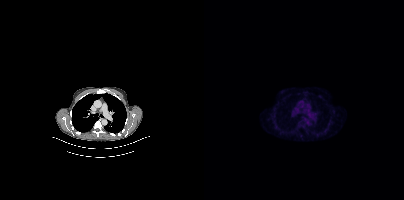
Findings: No PSMA-avid tumor lesions on this slice.
Technique: Two-panel axial: CT | PSMA PET, [18F]PSMA-1007 tracer. PET matrix 200×200, 4.1 mm in-plane voxel size.